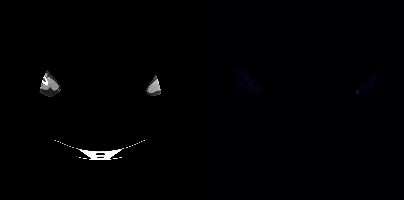
Findings: No PSMA-avid tumor lesions on this slice.
- Left: CT. Right: PSMA PET, same axial level, [18F]PSMA-1007 tracer
- any black rectangle over the head is a privacy mask, not anatomy